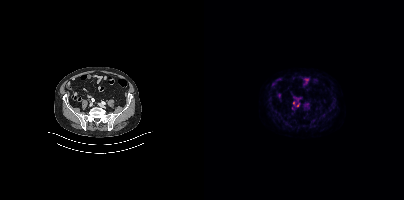
Two-panel axial: CT | PSMA PET, 18F tracer. Acquired on Siemens Biograph mCT Flow 20. PET matrix 200×200, 4.1 mm in-plane voxel size. Coordinates are pixels of the whole 404×200 image, on the PET (right) panel. Small PSMA-avid foci (2 to 4 PET voxels across) near (center x, center y): (293, 102); (297, 105).